Left: CT. Right: PSMA PET, same axial level, [18F]PSMA-1007 tracer. Acquired on Siemens Biograph mCT Flow 20. Slice 145 of 344.
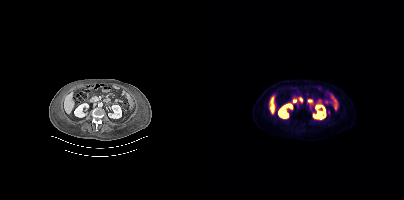
No PSMA-avid tumor lesions on this slice.